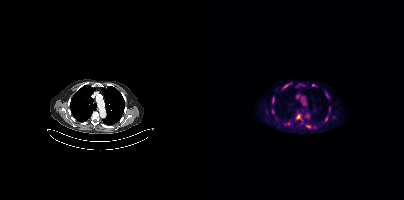
Findings: Coordinates are pixels of the whole 404×200 image, on the PET (right) panel. (showing 8 of 9 foci) PSMA-avid tumor lesion bounding boxes (x0,y0,x1,y1): [284,122,289,125], [306,125,311,128], [296,114,300,118], [283,84,288,88], [272,98,274,103], [272,109,274,113]. Small PSMA-avid foci (2 to 4 PET voxels across) near (center x, center y): (326, 118), (313, 85).
Technique: Paired axial CT (left) and PSMA PET (right), 18F-PSMA tracer.